Technique: Two-panel axial: CT | PSMA PET, [18F]PSMA-1007 tracer.
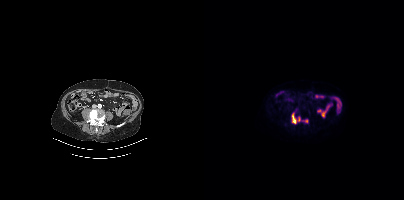
Findings: Coordinates are pixels of the whole 404×200 image, on the PET (right) panel. PSMA-avid tumor lesion bounding box (x0, y0)-(x1, y1): (291, 112)-(308, 124).